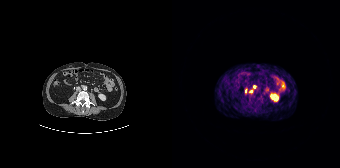
- Two-panel axial: CT | PSMA PET, 68Ga-PSMA tracer
- acquired on Siemens Biograph 64-4R TruePoint
- PET matrix 168×168, 4.1 mm in-plane voxel size
Findings: Coordinates are pixels of the whole 340×168 image, on the PET (right) panel. Small PSMA-avid foci (2 to 4 PET voxels across) near (center x, center y): (254, 86); (251, 91); (245, 91).